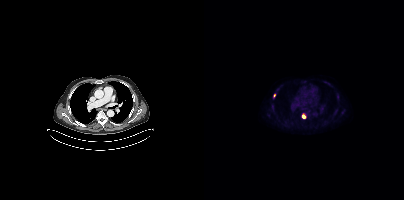
modality: PSMA PET/CT | tracer: [18F]PSMA-1007 | view: axial
Coordinates are pixels of the whole 404×200 image, on the PET (right) panel. Small PSMA-avid foci (2 to 4 PET voxels across) near (center x, center y): (303, 116), (274, 95).